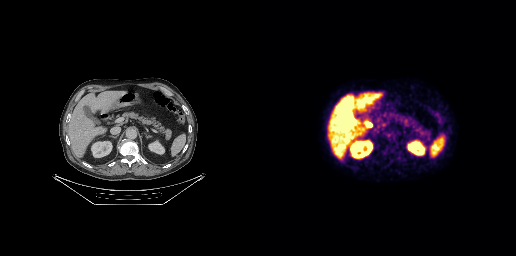
Findings: This slice has no annotated PSMA-avid lesion.
Technique: Two-panel axial: CT | PSMA PET, 18F-PSMA tracer. acquired on GE Discovery 690. slice 150 of 263. PET matrix 256×256, 2.7 mm in-plane voxel size.